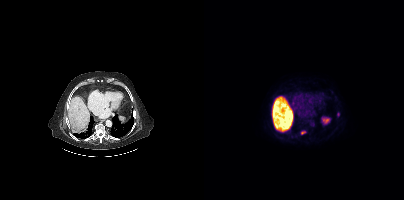
- Paired axial CT (left) and PSMA PET (right), [18F]PSMA-1007 tracer
- acquired on Siemens Biograph mCT Flow 20
- slice position z = -1098 mm
- PET matrix 200×200, 4.1 mm in-plane voxel size
Findings: Coordinates are pixels of the whole 404×200 image, on the PET (right) panel. PSMA-avid tumor lesion bounding box (x0, y0)-(x1, y1): (301, 131)-(305, 134). Small PSMA-avid focus (2 to 4 PET voxels across) near (center x, center y): (338, 114).